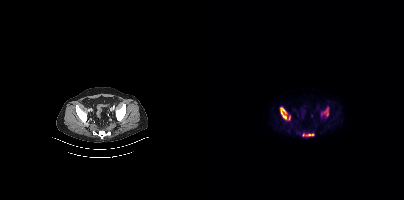
modality: PSMA PET/CT | tracer: [18F]PSMA-1007 | view: axial | PET matrix: 200×200
Coordinates are pixels of the whole 404×200 image, on the PET (right) panel. (showing 4 of 5 foci) PSMA-avid tumor lesion bounding boxes (x0,y0,x1,y1): [280,107,286,119], [323,107,328,116], [306,134,313,135]. Small PSMA-avid focus (2 to 4 PET voxels across) near (center x, center y): (289, 118).